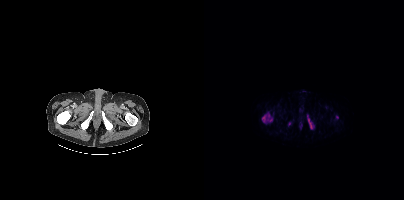
Left: CT. Right: PSMA PET, same axial level, 18F-PSMA tracer. Acquired on Siemens Biograph mCT Flow 20. PET matrix 200×200, 4.1 mm in-plane voxel size. Coordinates are pixels of the whole 404×200 image, on the PET (right) panel. (showing 3 of 5 foci) PSMA-avid tumor lesion bounding boxes (x0,y0,x1,y1): [262,114,269,122], [308,118,312,128]. Small PSMA-avid focus (2 to 4 PET voxels across) near (center x, center y): (337, 117).